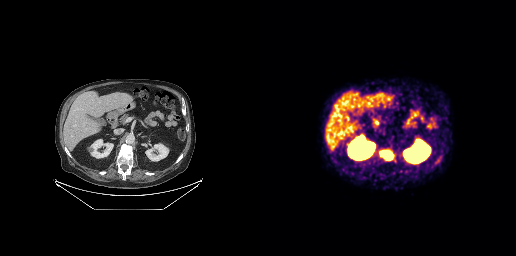
Coordinates are pixels of the whole 516×256 image, on the PET (right) panel. PSMA-avid tumor lesion bounding boxes:
| # | x0 | y0 | x1 | y1 |
|---|---|---|---|---|
| 1 | 379 | 149 | 394 | 160 |
Left: CT. Right: PSMA PET, same axial level, [68Ga]Ga-PSMA-11 tracer. Slice 140 of 263.